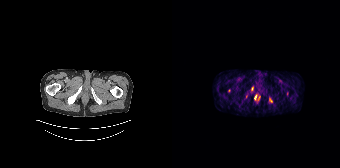
{"modality":"PSMA PET/CT","view":"axial","tracer":"68Ga","image_size":[340,168],"boxes_on":"pet_panel","coord_format":"x0,y0,x1,y1","partial":true,"lesion_bboxes":[[251,86,253,90]],"small_foci_centers":[[229,90]]}